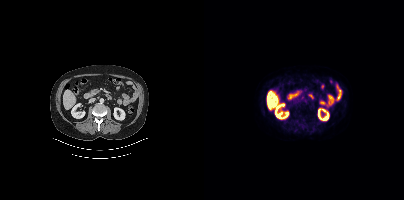
Technique: Two-panel axial: CT | PSMA PET, [18F]PSMA-1007 tracer.
Findings: Coordinates are pixels of the whole 404×200 image, on the PET (right) panel. (showing 2 of 4 foci) Small PSMA-avid foci (2 to 4 PET voxels across) near (center x, center y): (300, 115), (299, 105).